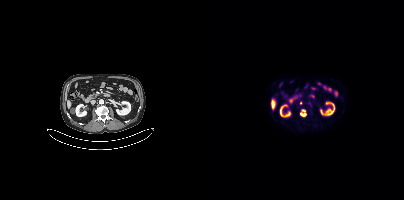
Coordinates are pixels of the whole 404×200 image, on the PET (right) panel. (showing 2 of 3 foci) PSMA-avid tumor lesion bounding box (x1, y1, x2, y2): x1=300 y1=110 x2=305 y2=116. Small PSMA-avid focus (2 to 4 PET voxels across) near (center x, center y): (309, 103).